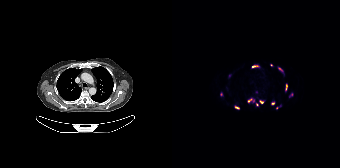
Findings: Coordinates are pixels of the whole 340×168 image, on the PET (right) panel. (showing 12 of 13 foci) PSMA-avid tumor lesion bounding boxes (x0, y0)-(x1, y1): (247, 98)-(254, 102) / (252, 65)-(259, 67) / (285, 83)-(287, 91) / (234, 105)-(239, 109) / (259, 100)-(264, 103) / (278, 67)-(283, 71) / (289, 93)-(293, 97). Small PSMA-avid foci (2 to 4 PET voxels across) near (center x, center y): (272, 103) / (257, 104) / (271, 65) / (221, 94) / (276, 107).
Technique: Paired axial CT (left) and PSMA PET (right), 18F-PSMA tracer.